Technique: Two-panel axial: CT | PSMA PET, 18F-PSMA tracer. acquired on Siemens Biograph mCT Flow 20. PET matrix 200×200, 4.1 mm in-plane voxel size.
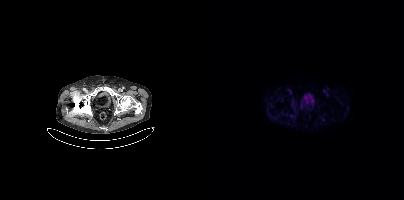
Findings: Negative for PSMA-avid disease on this slice.